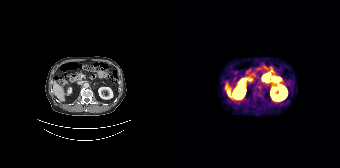
Technique: Left: CT. Right: PSMA PET, same axial level, 68Ga tracer. slice position z = -1302 mm.
Findings: No PSMA-avid tumor lesions on this slice.